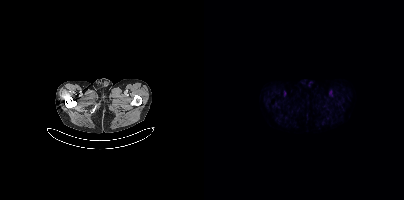
No tumor lesions annotated on this slice.